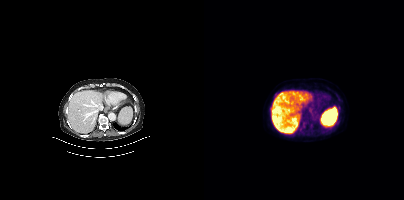
{"modality":"PSMA PET/CT","view":"axial","tracer":"[18F]PSMA-1007","image_size":[404,200],"boxes_on":"pet_panel","coord_format":"x0,y0,x1,y1","psma_avid_lesions":false}